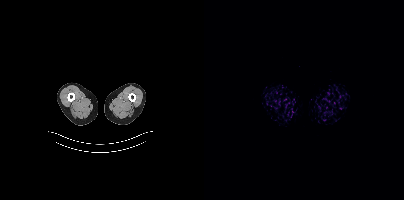
- Paired axial CT (left) and PSMA PET (right), [18F]PSMA-1007 tracer
- slice position z = -880 mm
Findings: This slice has no annotated PSMA-avid lesion.